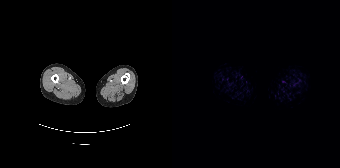
modality: PSMA PET/CT | tracer: 18F-PSMA | view: axial
This slice has no annotated PSMA-avid lesion.